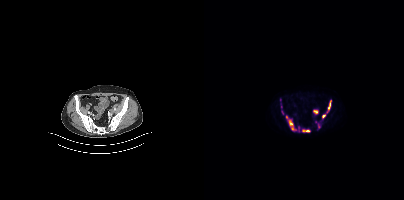
Coordinates are pixels of the whole 404×200 image, on the PET (right) panel. (showing 8 of 9 foci) PSMA-avid tumor lesion bounding boxes (x0, y0)-(x1, y1): (286, 116)-(296, 130) | (302, 130)-(309, 132) | (328, 100)-(331, 109) | (318, 124)-(320, 128) | (281, 104)-(282, 108). Small PSMA-avid foci (2 to 4 PET voxels across) near (center x, center y): (315, 111) | (323, 116) | (282, 112).